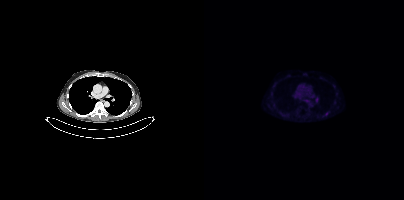
Coordinates are pixels of the whole 404×200 image, on the PET (right) panel. PSMA-avid tumor lesion bounding box (x0,y0,x1,y1): [325,111,329,115].